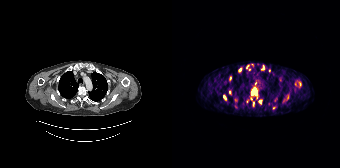
- Left: CT. Right: PSMA PET, same axial level, 68Ga tracer
Findings: Coordinates are pixels of the whole 340×168 image, on the PET (right) panel. (showing 12 of 19 foci) PSMA-avid tumor lesion bounding boxes (x1, y1, x2, y2): x1=251 y1=88 x2=257 y2=95 | x1=261 y1=66 x2=265 y2=69 | x1=223 y1=95 x2=226 y2=99. Small PSMA-avid foci (2 to 4 PET voxels across) near (center x, center y): (230, 78) | (240, 69) | (274, 108) | (229, 92) | (259, 102) | (269, 70) | (247, 66) | (255, 83) | (251, 98).